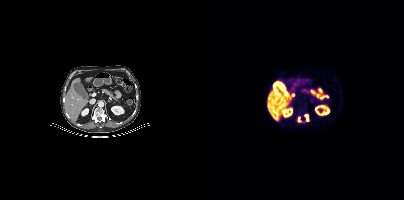
{"modality":"PSMA PET/CT","view":"axial","tracer":"18F-PSMA","image_size":[404,200],"boxes_on":"pet_panel","coord_format":"x0,y0,x1,y1","lesion_bboxes":[[305,114,309,121],[298,117,301,122]]}